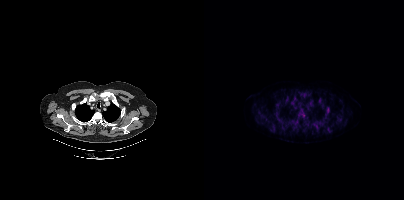
modality: PSMA PET/CT | tracer: 18F | view: axial
Coordinates are pixels of the whole 404×200 image, on the PET (right) panel. (showing 14 of 18 foci) PSMA-avid tumor lesion bounding boxes (x0,y0,x1,y1): [298,112,303,117]; [326,106,329,112]; [274,108,279,115]; [319,121,323,125]; [302,93,306,96]; [285,97,289,100]. Small PSMA-avid foci (2 to 4 PET voxels across) near (center x, center y): (328, 129); (319, 99); (279, 119); (299, 93); (271, 130); (286, 103); (263, 116); (316, 126).